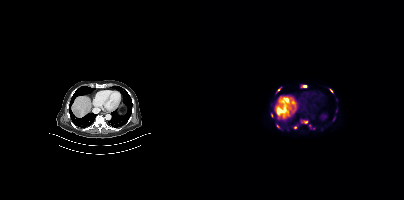
{"modality":"PSMA PET/CT","view":"axial","tracer":"18F","image_size":[404,200],"boxes_on":"pet_panel","coord_format":"x0,y0,x1,y1","partial":true,"lesion_bboxes":[[302,85,306,87]],"small_foci_centers":[[330,90],[279,90],[278,126],[306,121]]}